Two-panel axial: CT | PSMA PET, [18F]PSMA-1007 tracer. Slice position z = -480 mm. PET matrix 200×200, 4.1 mm in-plane voxel size.
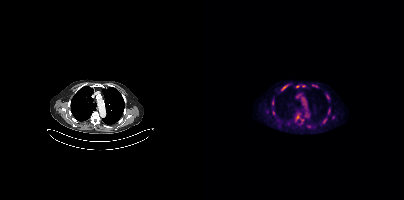
Coordinates are pixels of the whole 404×200 image, on the PET (right) panel. (showing 10 of 12 foci) PSMA-avid tumor lesion bounding boxes (x0,y0,x1,y1): [281,85,288,90]; [272,100,273,104]; [312,85,317,86]. Small PSMA-avid foci (2 to 4 PET voxels across) near (center x, center y): (303, 86); (297, 116); (324, 120); (309, 126); (273, 112); (297, 86); (288, 123).